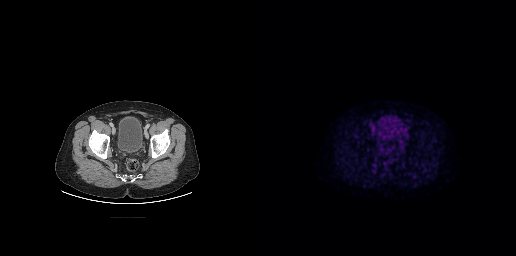
No tumor lesions annotated on this slice.